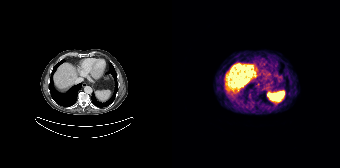
- Two-panel axial: CT | PSMA PET, [68Ga]Ga-PSMA-11 tracer
- PET matrix 168×168, 4.1 mm in-plane voxel size
Findings: Coordinates are pixels of the whole 340×168 image, on the PET (right) panel. PSMA-avid tumor lesion bounding box (x1, y1, x2, y2): x1=236 y1=79 x2=246 y2=85. Small PSMA-avid foci (2 to 4 PET voxels across) near (center x, center y): (241, 66) | (248, 65).